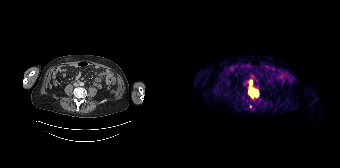
Paired axial CT (left) and PSMA PET (right), [68Ga]Ga-PSMA-11 tracer. Acquired on Siemens Biograph 64-4R TruePoint.
Coordinates are pixels of the whole 340×168 image, on the PET (right) panel. PSMA-avid tumor lesion bounding boxes:
| # | x0 | y0 | x1 | y1 |
|---|---|---|---|---|
| 1 | 249 | 88 | 258 | 96 |
Small PSMA-avid focus (2 to 4 PET voxels across) near (center x, center y): (250, 81).